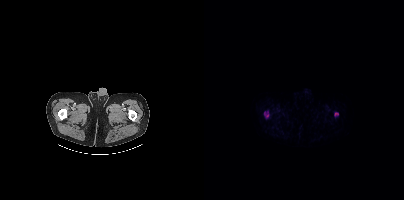
Coordinates are pixels of the whole 404×200 image, on the PET (right) panel. PSMA-avid tumor lesion bounding boxes:
| # | x0 | y0 | x1 | y1 |
|---|---|---|---|---|
| 1 | 266 | 114 | 269 | 118 |
Small PSMA-avid foci (2 to 4 PET voxels across) near (center x, center y): (336, 114); (265, 112).
Left: CT. Right: PSMA PET, same axial level, [18F]PSMA-1007 tracer.